Two-panel axial: CT | PSMA PET, 18F-PSMA tracer. PET matrix 200×200, 4.1 mm in-plane voxel size.
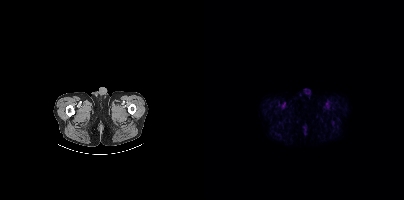
This slice has no annotated PSMA-avid lesion.